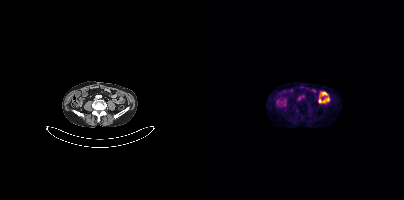
Negative for PSMA-avid disease on this slice.